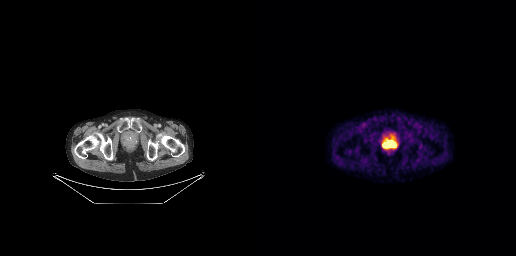
Paired axial CT (left) and PSMA PET (right), 18F-PSMA tracer. Acquired on GE Discovery 690. Slice 60 of 263.
Coordinates are pixels of the whole 516×256 image, on the PET (right) panel. PSMA-avid tumor lesion bounding boxes:
| # | x0 | y0 | x1 | y1 |
|---|---|---|---|---|
| 1 | 382 | 137 | 395 | 147 |